modality: PSMA PET/CT | tracer: 18F | view: axial
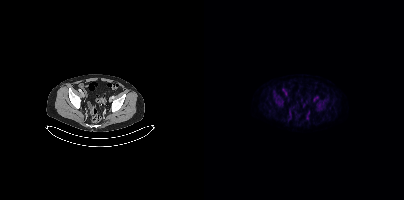
This slice has no annotated PSMA-avid lesion.